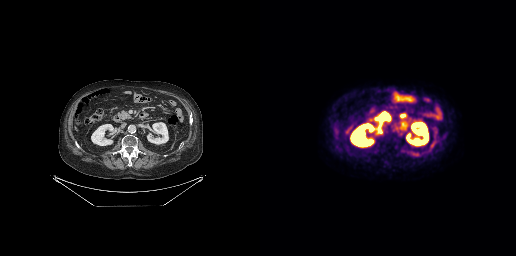
This slice has no annotated PSMA-avid lesion.